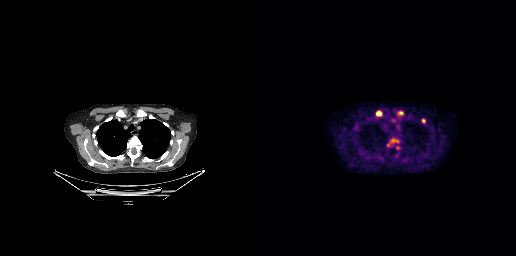
{"image_size":[516,256],"boxes_on":"pet_panel","coord_format":"x0,y0,x1,y1","partial":true,"lesion_bboxes":[[376,111,381,116],[390,137,398,142],[398,111,403,114]],"small_foci_centers":[[423,120]],"modality":"PSMA PET/CT","view":"axial","tracer":"18F"}